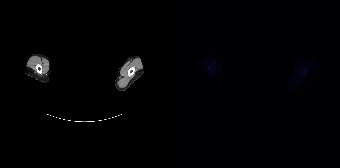
This slice has no annotated PSMA-avid lesion.
Any black rectangle over the head is a privacy mask, not anatomy.